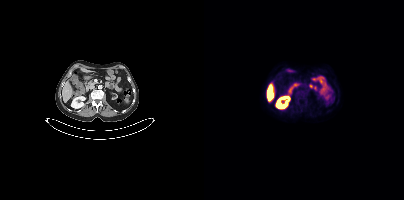
Technique: Left: CT. Right: PSMA PET, same axial level, 18F tracer. acquired on Siemens Biograph mCT Flow 20. slice position z = -1238 mm.
Findings: Negative for PSMA-avid disease on this slice.